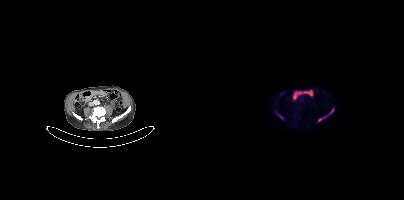
Technique: Paired axial CT (left) and PSMA PET (right), [18F]PSMA-1007 tracer. PET matrix 200×200, 4.1 mm in-plane voxel size.
Findings: Coordinates are pixels of the whole 404×200 image, on the PET (right) panel. PSMA-avid tumor lesion bounding boxes (x1, y1, x2, y2): x1=275 y1=111 x2=283 y2=119 / x1=318 y1=116 x2=326 y2=121 / x1=329 y1=108 x2=333 y2=114.